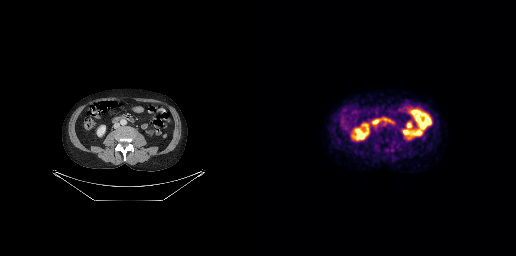
{"image_size":[516,256],"boxes_on":"pet_panel","coord_format":"x0,y0,x1,y1","psma_avid_lesions":false,"modality":"PSMA PET/CT","view":"axial","tracer":"[18F]PSMA-1007"}